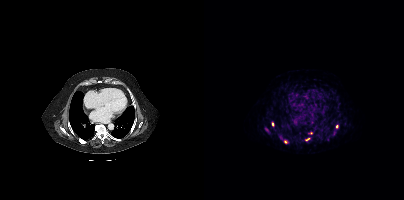
- Left: CT. Right: PSMA PET, same axial level, 68Ga-PSMA tracer
- acquired on Siemens Biograph mCT Flow 20
- PET matrix 200×200, 4.1 mm in-plane voxel size
Findings: Coordinates are pixels of the whole 404×200 image, on the PET (right) panel. Small PSMA-avid foci (2 to 4 PET voxels across) near (center x, center y): (285, 141); (273, 125); (310, 133); (337, 126); (307, 139).